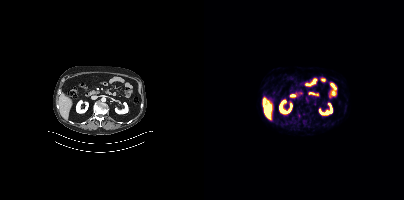
No tumor lesions annotated on this slice.